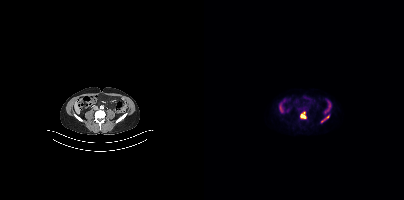
Two-panel axial: CT | PSMA PET, [18F]PSMA-1007 tracer. Acquired on Siemens Biograph mCT Flow 20. PET matrix 200×200, 4.1 mm in-plane voxel size. Coordinates are pixels of the whole 404×200 image, on the PET (right) panel. PSMA-avid tumor lesion bounding boxes (x1, y1, x2, y2): x1=300 y1=112 x2=306 y2=118 / x1=321 y1=115 x2=329 y2=122.